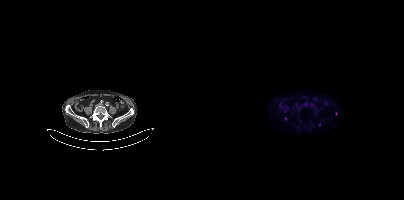
{"modality":"PSMA PET/CT","view":"axial","tracer":"18F","image_size":[404,200],"boxes_on":"pet_panel","coord_format":"x0,y0,x1,y1","partial":true,"lesion_bboxes":[],"small_foci_centers":[[319,124]]}